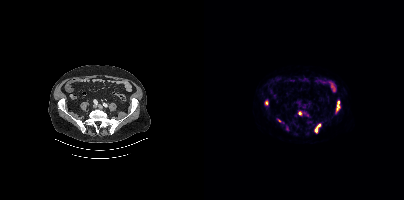
- Left: CT. Right: PSMA PET, same axial level, [18F]PSMA-1007 tracer
- acquired on Siemens Biograph mCT Flow 20
- slice position z = -821 mm
- PET matrix 200×200, 4.1 mm in-plane voxel size
Findings: Coordinates are pixels of the whole 404×200 image, on the PET (right) panel. PSMA-avid tumor lesion bounding boxes (x0, y0)-(x1, y1): (336, 100)-(340, 112) | (314, 124)-(320, 133). Small PSMA-avid foci (2 to 4 PET voxels across) near (center x, center y): (266, 102) | (299, 113) | (279, 120).